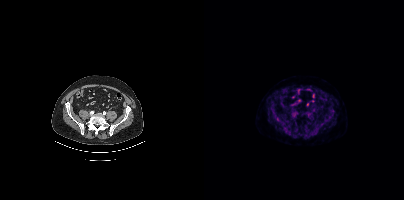
No PSMA-avid tumor lesions on this slice.